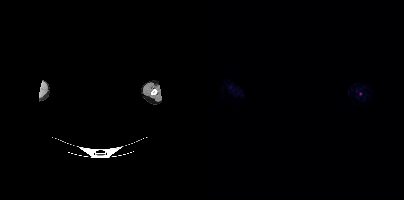
Coordinates are pixels of the whole 404×200 image, on the PET (right) panel. Small PSMA-avid focus (2 to 4 PET voxels across) near (center x, center y): (360, 93). Two-panel axial: CT | PSMA PET, 18F-PSMA tracer. A rectangular block over the head has been blanked out for de-identification.